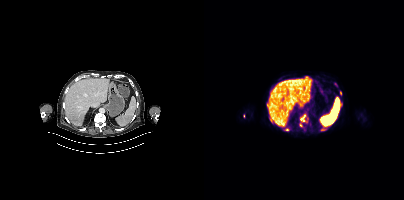
- Paired axial CT (left) and PSMA PET (right), 18F-PSMA tracer
- acquired on Siemens Biograph mCT Flow 20
- PET matrix 200×200, 4.1 mm in-plane voxel size
Findings: Coordinates are pixels of the whole 404×200 image, on the PET (right) panel. (showing 7 of 9 foci) PSMA-avid tumor lesion bounding boxes (x0, y0)-(x1, y1): (300, 115)-(305, 121) | (267, 104)-(268, 110). Small PSMA-avid foci (2 to 4 PET voxels across) near (center x, center y): (301, 124) | (324, 129) | (340, 92) | (284, 129) | (287, 129).